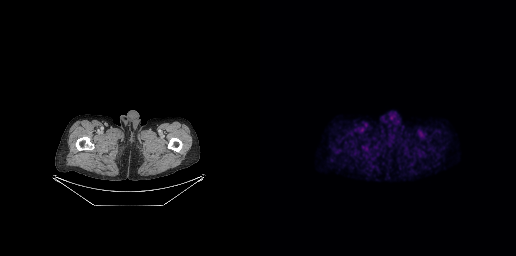
Paired axial CT (left) and PSMA PET (right), 18F-PSMA tracer. Slice 29 of 263. PET matrix 256×256, 2.7 mm in-plane voxel size. This slice has no annotated PSMA-avid lesion.